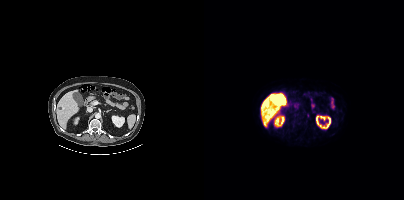
{"modality":"PSMA PET/CT","view":"axial","tracer":"18F","image_size":[404,200],"boxes_on":"pet_panel","coord_format":"x0,y0,x1,y1","psma_avid_lesions":false}